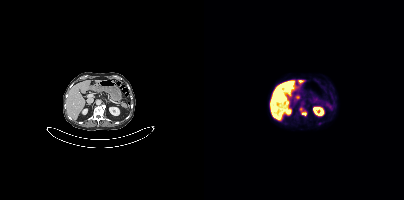
Technique: Two-panel axial: CT | PSMA PET, 18F-PSMA tracer. acquired on Siemens Biograph mCT Flow 20. slice 196 of 391.
Findings: Coordinates are pixels of the whole 404×200 image, on the PET (right) panel. PSMA-avid tumor lesion bounding box (x0,y0,x1,y1): [302,112,306,115]. Small PSMA-avid focus (2 to 4 PET voxels across) near (center x, center y): (300, 108).